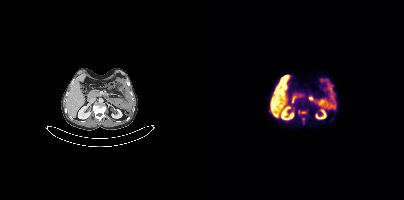
Two-panel axial: CT | PSMA PET, 18F tracer. PET matrix 200×200, 4.1 mm in-plane voxel size. Coordinates are pixels of the whole 404×200 image, on the PET (right) panel. (showing 1 of 2 foci) Small PSMA-avid focus (2 to 4 PET voxels across) near (center x, center y): (303, 112).